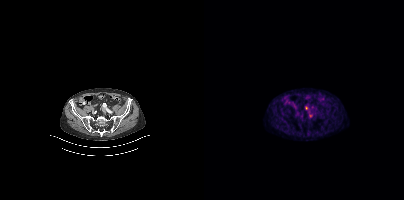
Two-panel axial: CT | PSMA PET, 68Ga tracer. Slice position z = -960 mm. Coordinates are pixels of the whole 404×200 image, on the PET (right) panel. (showing 3 of 4 foci) Small PSMA-avid foci (2 to 4 PET voxels across) near (center x, center y): (310, 115) (306, 107) (294, 105).